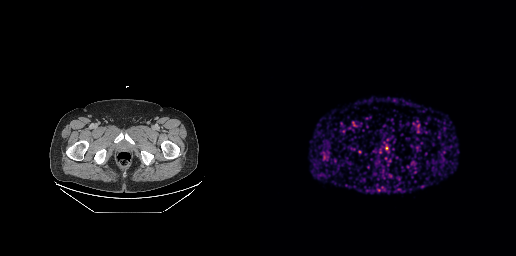
- Left: CT. Right: PSMA PET, same axial level, 68Ga tracer
- slice 81 of 299
- PET matrix 256×256, 2.7 mm in-plane voxel size
Findings: Coordinates are pixels of the whole 516×256 image, on the PET (right) panel. Small PSMA-avid focus (2 to 4 PET voxels across) near (center x, center y): (386, 148).